modality: PSMA PET/CT | tracer: [68Ga]Ga-PSMA-11 | view: axial | PET matrix: 168×168
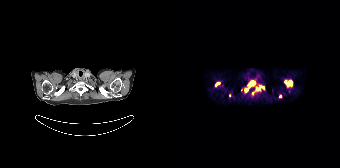
Coordinates are pixels of the whole 340×168 image, on the PET (right) panel. (showing 7 of 10 foci) PSMA-avid tumor lesion bounding boxes (x1, y1, x2, y2): x1=287 y1=80 x2=292 y2=85 | x1=249 y1=81 x2=254 y2=85 | x1=215 y1=82 x2=220 y2=86. Small PSMA-avid foci (2 to 4 PET voxels across) near (center x, center y): (257, 89) | (246, 90) | (263, 87) | (280, 96).